Paired axial CT (left) and PSMA PET (right), 68Ga tracer. Acquired on Siemens Biograph 64-4R TruePoint. Slice 124 of 195. PET matrix 168×168, 4.1 mm in-plane voxel size.
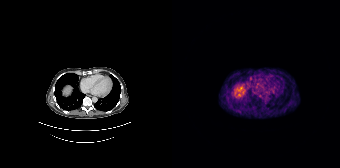
No PSMA-avid tumor lesions on this slice.